- Paired axial CT (left) and PSMA PET (right), [18F]PSMA-1007 tracer
- acquired on Siemens Biograph mCT Flow 20
- slice position z = -188 mm
- PET matrix 200×200, 4.1 mm in-plane voxel size
- the face region was removed for patient privacy by blanking a rectangle over the head
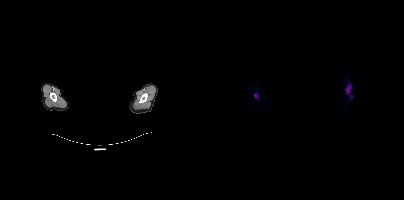
Findings: Coordinates are pixels of the whole 404×200 image, on the PET (right) panel. (showing 2 of 3 foci) PSMA-avid tumor lesion bounding box (x1, y1, x2, y2): x1=346 y1=85 x2=351 y2=93. Small PSMA-avid focus (2 to 4 PET voxels across) near (center x, center y): (256, 95).